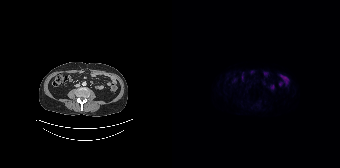
modality: PSMA PET/CT | tracer: 18F-PSMA | view: axial | PET matrix: 168×168
No PSMA-avid tumor lesions on this slice.